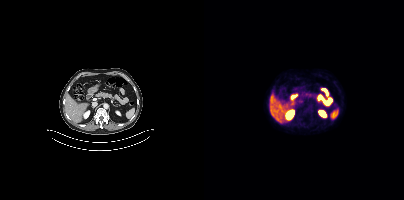
No tumor lesions annotated on this slice.